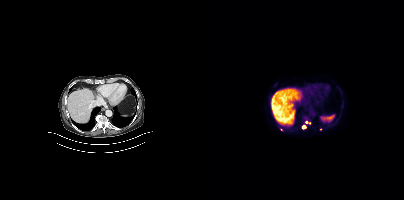
Two-panel axial: CT | PSMA PET, 18F tracer. Acquired on Siemens Biograph mCT Flow 20. Coordinates are pixels of the whole 404×200 image, on the PET (right) panel. (showing 2 of 4 foci) Small PSMA-avid foci (2 to 4 PET voxels across) near (center x, center y): (304, 127) / (281, 129).